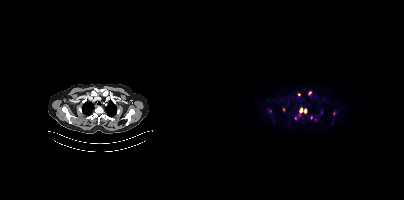
Technique: Paired axial CT (left) and PSMA PET (right), [18F]PSMA-1007 tracer. acquired on Siemens Biograph mCT Flow 20. slice position z = -252 mm.
Findings: Coordinates are pixels of the whole 404×200 image, on the PET (right) panel. (showing 8 of 10 foci) PSMA-avid tumor lesion bounding boxes (x0,y0,x1,y1): [299,107,307,113]; [308,91,311,95]. Small PSMA-avid foci (2 to 4 PET voxels across) near (center x, center y): (311, 117); (299, 94); (321, 112); (295, 118); (283, 109); (315, 119).